Head region blanked for anonymization (face removed). Left: CT. Right: PSMA PET, same axial level, 68Ga-PSMA tracer. Slice position z = -279 mm. PET matrix 256×256, 2.7 mm in-plane voxel size.
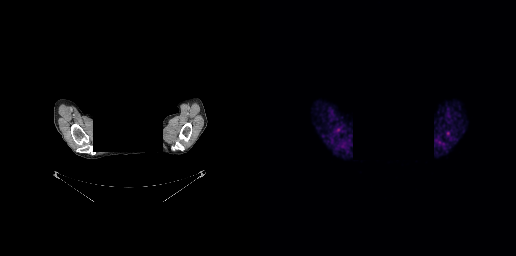
Coordinates are pixels of the whole 516×256 image, on the PET (right) panel. Small PSMA-avid focus (2 to 4 PET voxels across) near (center x, center y): (338, 129).